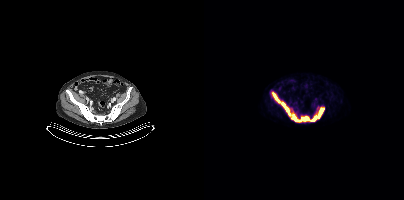
Findings: Coordinates are pixels of the whole 404×200 image, on the PET (right) panel. PSMA-avid tumor lesion bounding boxes (x0,y0,x1,y1): [272,92,290,115], [293,114,316,121], [318,108,324,118].
Technique: Left: CT. Right: PSMA PET, same axial level, [18F]PSMA-1007 tracer. slice position z = -893 mm.